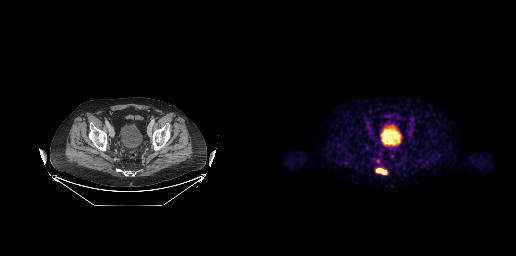
Coordinates are pixels of the whole 516×256 image, on the PET (right) panel. PSMA-avid tumor lesion bounding box (x1, y1, x2, y2): x1=376 y1=168 x2=387 y2=174. Paired axial CT (left) and PSMA PET (right), 18F-PSMA tracer. PET matrix 256×256, 2.7 mm in-plane voxel size.